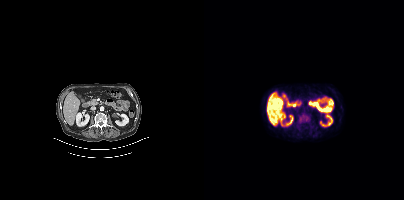
Paired axial CT (left) and PSMA PET (right), 18F tracer. Acquired on Siemens Biograph mCT Flow 20. Slice 195 of 452. PET matrix 200×200, 4.1 mm in-plane voxel size. Coordinates are pixels of the whole 404×200 image, on the PET (right) panel. PSMA-avid tumor lesion bounding box (x0, y0)-(x1, y1): (300, 114)-(309, 122).